Technique: Two-panel axial: CT | PSMA PET, 18F tracer. acquired on GE Discovery 690. slice position z = -811 mm.
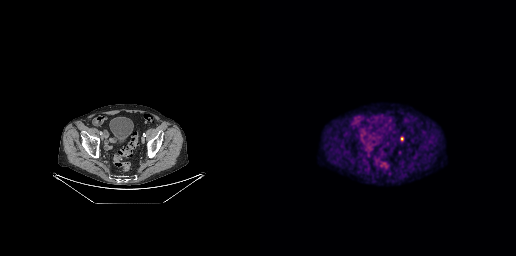
Findings: Coordinates are pixels of the whole 516×256 image, on the PET (right) panel. Small PSMA-avid focus (2 to 4 PET voxels across) near (center x, center y): (401, 138).